Paired axial CT (left) and PSMA PET (right), 18F-PSMA tracer. PET matrix 200×200, 4.1 mm in-plane voxel size.
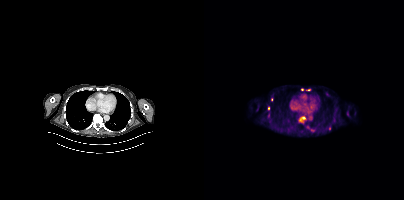
Coordinates are pixels of the whole 404×200 image, on the PET (right) panel. (showing 5 of 6 foci) Small PSMA-avid foci (2 to 4 PET voxels across) near (center x, center y): (268, 108); (302, 89); (268, 115); (303, 117); (308, 89).